A rectangular region was set to black for de-identification.
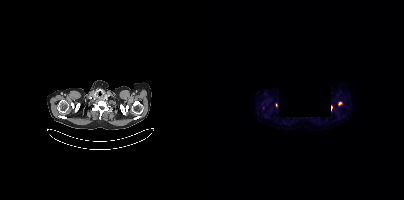
Coordinates are pixels of the whole 404×200 image, on the PET (right) panel. PSMA-avid tumor lesion bounding box (x1, y1, x2, y2): x1=338 y1=102 x2=342 y2=105. Small PSMA-avid foci (2 to 4 PET voxels across) near (center x, center y): (331, 107) / (276, 105).